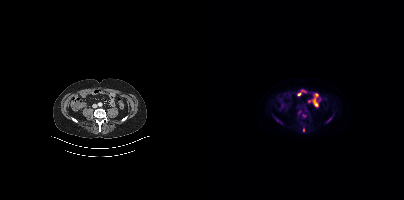
Paired axial CT (left) and PSMA PET (right), 18F-PSMA tracer. Acquired on Siemens Biograph mCT Flow 20. Slice 120 of 395. PET matrix 200×200, 4.1 mm in-plane voxel size.
Coordinates are pixels of the whole 404×200 image, on the PET (right) panel. PSMA-avid tumor lesion bounding boxes:
| # | x0 | y0 | x1 | y1 |
|---|---|---|---|---|
| 1 | 298 | 110 | 301 | 114 |
| 2 | 327 | 118 | 331 | 122 |
Small PSMA-avid foci (2 to 4 PET voxels across) near (center x, center y): (304, 115); (303, 129); (277, 120).